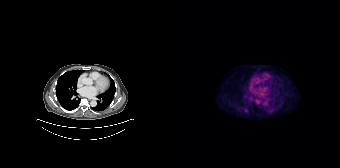
modality: PSMA PET/CT | tracer: 18F-PSMA | view: axial | PET matrix: 168×168
Coordinates are pixels of the whole 340×168 image, on the PET (right) panel. Small PSMA-avid focus (2 to 4 PET voxels across) near (center x, center y): (256, 100).